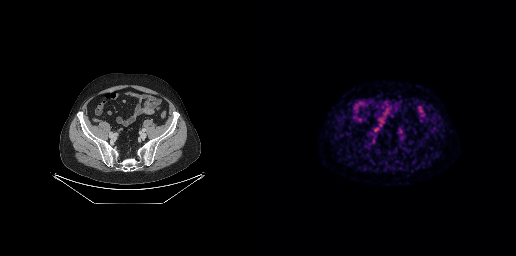
{"modality":"PSMA PET/CT","view":"axial","tracer":"[68Ga]Ga-PSMA-11","image_size":[516,256],"boxes_on":"pet_panel","coord_format":"x0,y0,x1,y1","psma_avid_lesions":false}